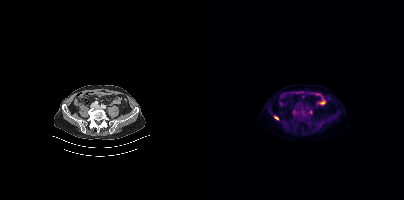
Findings: Coordinates are pixels of the whole 404×200 image, on the PET (right) panel. PSMA-avid tumor lesion bounding boxes (x1, y1, x2, y2): x1=292 y1=110 x2=296 y2=114 | x1=274 y1=116 x2=278 y2=120. Small PSMA-avid focus (2 to 4 PET voxels across) near (center x, center y): (311, 111).
- Two-panel axial: CT | PSMA PET, 18F tracer